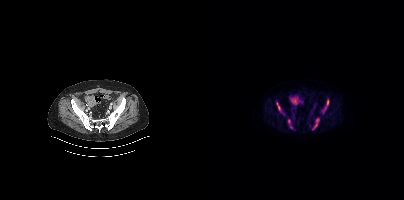
{"modality":"PSMA PET/CT","view":"axial","tracer":"[18F]PSMA-1007","image_size":[404,200],"boxes_on":"pet_panel","coord_format":"x0,y0,x1,y1","lesion_bboxes":[[312,118,319,129],[276,102,280,111],[326,99,328,105],[288,119,290,123]],"small_foci_centers":[[291,127],[325,108]]}